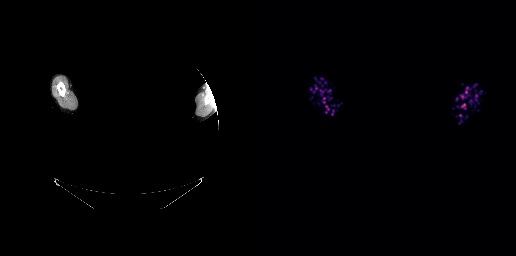
This slice has no annotated PSMA-avid lesion.
The head region is masked for de-identification.